- Paired axial CT (left) and PSMA PET (right), 18F-PSMA tracer
- slice 228 of 466
- PET matrix 200×200, 4.1 mm in-plane voxel size
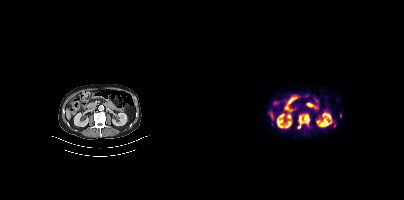
Findings: Coordinates are pixels of the whole 404×200 image, on the PET (right) panel. PSMA-avid tumor lesion bounding box (x0, y0)-(x1, y1): (297, 113)-(309, 128). Small PSMA-avid focus (2 to 4 PET voxels across) near (center x, center y): (340, 115).